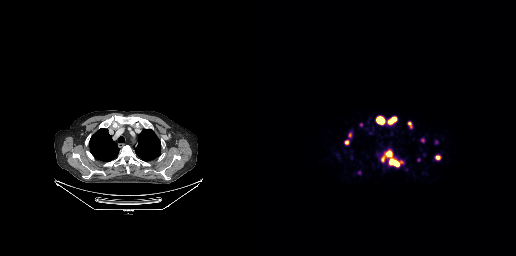
Coordinates are pixels of the whole 516×256 image, on the PET (right) panel. PSMA-avid tumor lesion bounding boxes (x0,y0,x1,y1): [389,159,399,165] [377,117,384,123] [389,117,396,123] [408,122,412,128] [387,152,391,156]. Small PSMA-avid foci (2 to 4 PET voxels across) near (center x, center y): (422, 140) (437, 157) (418, 159) (346, 142) (401, 161).